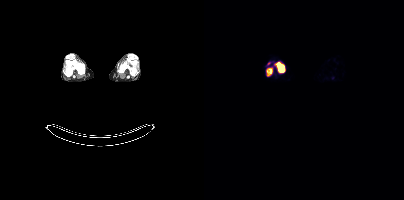
Coordinates are pixels of the whole 404×200 image, on the PET (right) panel. PSMA-avid tumor lesion bounding boxes (x0,y0,x1,y1): [276,62,284,72]; [267,69,271,76]. Small PSMA-avid focus (2 to 4 PET voxels across) near (center x, center y): (268, 63).
modality: PSMA PET/CT | tracer: 18F-PSMA | view: axial | PET matrix: 200×200